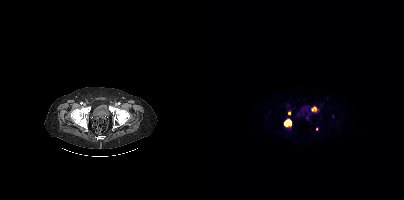
Coordinates are pixels of the whole 404×200 image, on the PET (right) panel. PSMA-avid tumor lesion bounding boxes (x0,y0,x1,y1): [284,119,291,126], [311,106,316,111]. Small PSMA-avid foci (2 to 4 PET voxels across) near (center x, center y): (289, 113), (316, 129). Left: CT. Right: PSMA PET, same axial level, 18F-PSMA tracer.